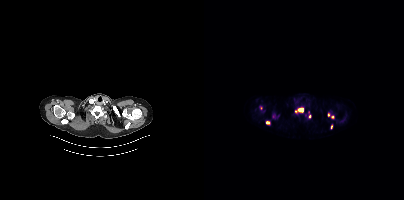
- Left: CT. Right: PSMA PET, same axial level, [18F]PSMA-1007 tracer
- slice position z = -1001 mm
Findings: Coordinates are pixels of the whole 404×200 image, on the PET (right) panel. PSMA-avid tumor lesion bounding box (x0, y0)-(x1, y1): (295, 107)-(303, 112). Small PSMA-avid foci (2 to 4 PET voxels across) near (center x, center y): (267, 122) | (332, 116) | (328, 114) | (309, 116) | (331, 126) | (261, 107).